Two-panel axial: CT | PSMA PET, [18F]PSMA-1007 tracer. Slice 157 of 409.
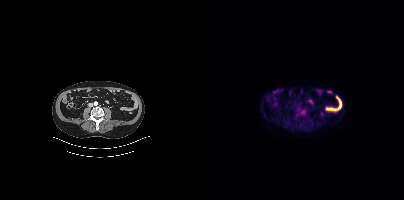
This slice has no annotated PSMA-avid lesion.